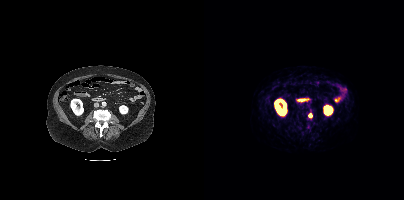
{"image_size":[404,200],"boxes_on":"pet_panel","coord_format":"x0,y0,x1,y1","lesion_bboxes":[[308,113,312,117]],"modality":"PSMA PET/CT","view":"axial","tracer":"[68Ga]Ga-PSMA-11"}